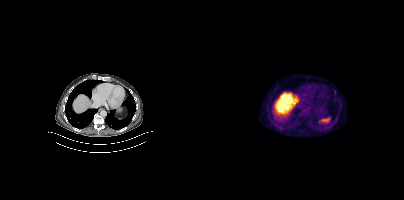
Paired axial CT (left) and PSMA PET (right), 18F-PSMA tracer. Acquired on Siemens Biograph mCT Flow 20. Slice 253 of 429. Coordinates are pixels of the whole 404×200 image, on the PET (right) panel. Small PSMA-avid focus (2 to 4 PET voxels across) near (center x, center y): (334, 91).